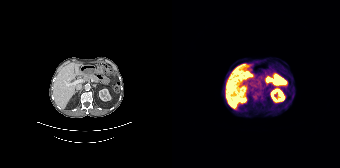
{"modality":"PSMA PET/CT","view":"axial","tracer":"68Ga-PSMA","image_size":[340,168],"boxes_on":"pet_panel","coord_format":"x0,y0,x1,y1","lesion_bboxes":[],"small_foci_centers":[[254,97]]}